Paired axial CT (left) and PSMA PET (right), 68Ga tracer. Slice 282 of 409. PET matrix 200×200, 4.1 mm in-plane voxel size.
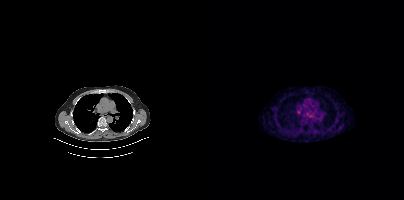
This slice has no annotated PSMA-avid lesion.